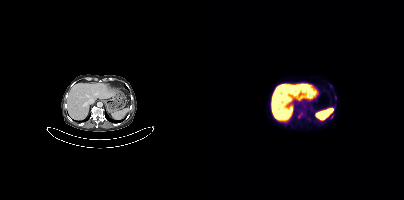
- Left: CT. Right: PSMA PET, same axial level, 18F-PSMA tracer
- acquired on Siemens Biograph mCT Flow 20
- PET matrix 200×200, 4.1 mm in-plane voxel size
Findings: Coordinates are pixels of the whole 404×200 image, on the PET (right) panel. PSMA-avid tumor lesion bounding box (x0,y0,x1,y1): [298,113,301,117].